Two-panel axial: CT | PSMA PET, 18F-PSMA tracer. Acquired on GE Discovery 690. Slice 38 of 299.
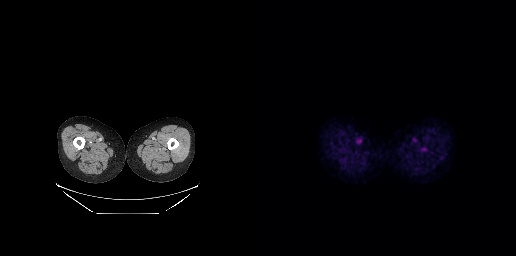
This slice has no annotated PSMA-avid lesion.